Technique: Left: CT. Right: PSMA PET, same axial level, 18F-PSMA tracer. PET matrix 200×200, 4.1 mm in-plane voxel size.
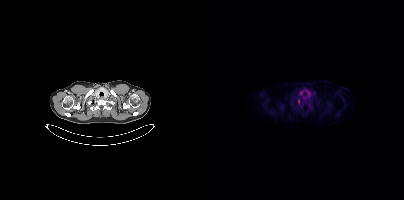
Findings: No tumor lesions annotated on this slice.